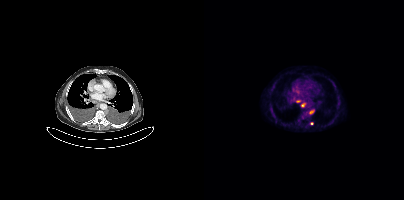
- Two-panel axial: CT | PSMA PET, 18F tracer
- acquired on Siemens Biograph mCT Flow 20
- slice 245 of 381
- PET matrix 200×200, 4.1 mm in-plane voxel size
Findings: Coordinates are pixels of the whole 404×200 image, on the PET (right) panel. PSMA-avid tumor lesion bounding box (x1, y1, x2, y2): x1=309 y1=110 x2=313 y2=114. Small PSMA-avid foci (2 to 4 PET voxels across) near (center x, center y): (302, 105) | (298, 101) | (311, 123).